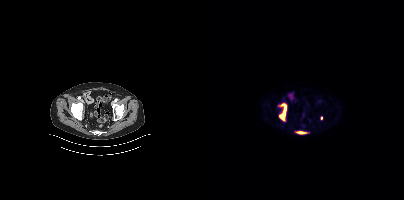
Paired axial CT (left) and PSMA PET (right), 18F tracer. Acquired on Siemens Biograph mCT Flow 20.
Coordinates are pixels of the whole 404×200 image, on the PET (right) panel. PSMA-avid tumor lesion bounding boxes:
| # | x0 | y0 | x1 | y1 |
|---|---|---|---|---|
| 1 | 279 | 103 | 286 | 120 |
| 2 | 297 | 131 | 306 | 133 |
Small PSMA-avid focus (2 to 4 PET voxels across) near (center x, center y): (321, 118).